Technique: Two-panel axial: CT | PSMA PET, 18F-PSMA tracer.
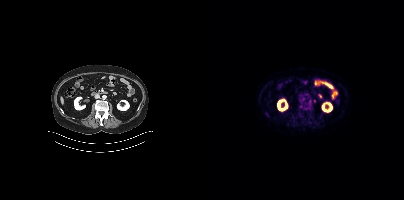
Findings: Coordinates are pixels of the whole 404×200 image, on the PET (right) panel. Small PSMA-avid focus (2 to 4 PET voxels across) near (center x, center y): (314, 100).